Left: CT. Right: PSMA PET, same axial level, [18F]PSMA-1007 tracer. PET matrix 200×200, 4.1 mm in-plane voxel size.
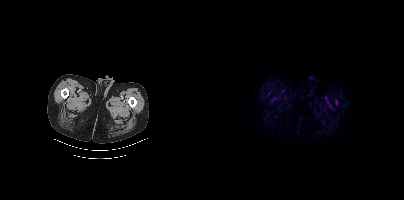
Coordinates are pixels of the whole 404×200 image, on the PET (right) panel. Small PSMA-avid focus (2 to 4 PET voxels across) near (center x, center y): (336, 102).